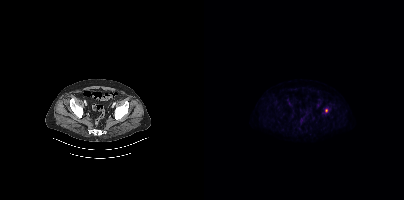
Coordinates are pixels of the whole 404×200 image, on the PET (right) panel. Small PSMA-avid focus (2 to 4 PET voxels across) near (center x, center y): (326, 110). Paired axial CT (left) and PSMA PET (right), [18F]PSMA-1007 tracer. Acquired on Siemens Biograph mCT Flow 20. Slice 111 of 450. PET matrix 200×200, 4.1 mm in-plane voxel size.